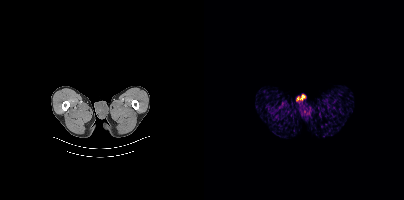
This slice has no annotated PSMA-avid lesion. Paired axial CT (left) and PSMA PET (right), 18F tracer. Acquired on Siemens Biograph mCT Flow 20. Slice 6 of 448. PET matrix 200×200, 4.1 mm in-plane voxel size.